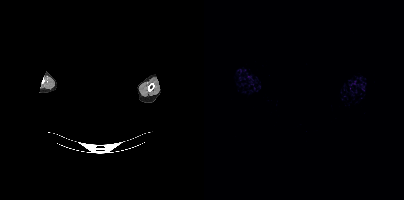
- Paired axial CT (left) and PSMA PET (right), [68Ga]Ga-PSMA-11 tracer
- slice position z = -796 mm
- facial anatomy redacted by setting a rectangular region of the head to black
Findings: No PSMA-avid tumor lesions on this slice.